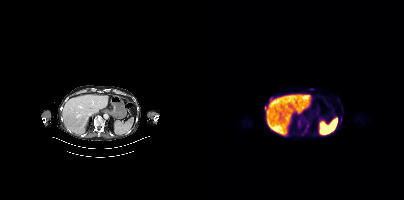
Two-panel axial: CT | PSMA PET, [18F]PSMA-1007 tracer. Slice 238 of 415. Coordinates are pixels of the whole 404×200 image, on the PET (right) panel. (showing 5 of 7 foci) PSMA-avid tumor lesion bounding boxes (x0, y0)-(x1, y1): (297, 121)-(301, 125) | (305, 122)-(308, 131) | (308, 88)-(314, 90) | (265, 106)-(267, 112) | (340, 116)-(342, 122).